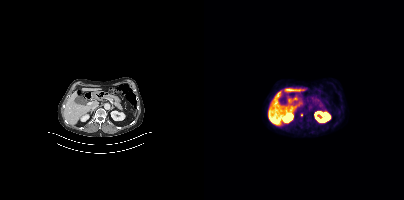
Coordinates are pixels of the whole 404×200 image, on the PET (right) panel. Small PSMA-avid focus (2 to 4 PET voxels across) near (center x, center y): (301, 114).
modality: PSMA PET/CT | tracer: 18F-PSMA | view: axial